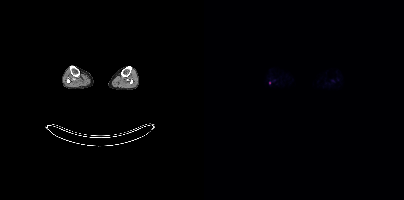
Two-panel axial: CT | PSMA PET, [18F]PSMA-1007 tracer. Acquired on Siemens Biograph mCT Flow 20. Slice position z = -1519 mm. PET matrix 200×200, 4.1 mm in-plane voxel size. Coordinates are pixels of the whole 404×200 image, on the PET (right) panel. Small PSMA-avid focus (2 to 4 PET voxels across) near (center x, center y): (269, 82).